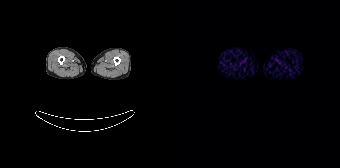
No PSMA-avid tumor lesions on this slice.